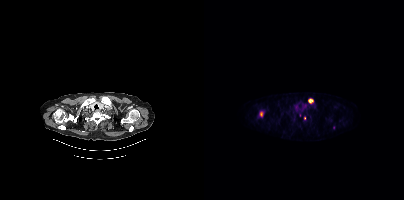
- Two-panel axial: CT | PSMA PET, 18F-PSMA tracer
- slice position z = -846 mm
Findings: Coordinates are pixels of the whole 404×200 image, on the PET (right) panel. (showing 4 of 6 foci) PSMA-avid tumor lesion bounding boxes (x1, y1, x2, y2): x1=308 y1=98 x2=313 y2=103 | x1=260 y1=112 x2=262 y2=116. Small PSMA-avid foci (2 to 4 PET voxels across) near (center x, center y): (304, 118) | (333, 127).